- Paired axial CT (left) and PSMA PET (right), 68Ga tracer
- acquired on Siemens Biograph mCT Flow 20
- slice 339 of 409
- PET matrix 200×200, 4.1 mm in-plane voxel size
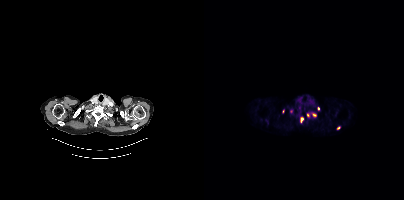
Findings: Coordinates are pixels of the whole 404×200 image, on the PET (right) panel. (showing 5 of 7 foci) PSMA-avid tumor lesion bounding boxes (x1, y1, x2, y2): x1=300 y1=117 x2=303 y2=122 | x1=312 y1=113 x2=315 y2=117 | x1=307 y1=113 x2=309 y2=117. Small PSMA-avid foci (2 to 4 PET voxels across) near (center x, center y): (338, 128) | (318, 108).